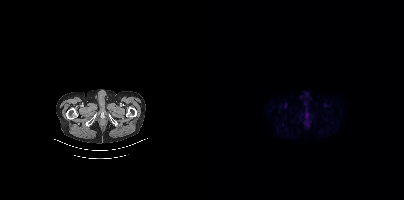
Two-panel axial: CT | PSMA PET, [18F]PSMA-1007 tracer. Slice 36 of 383. PET matrix 200×200, 4.1 mm in-plane voxel size. This slice has no annotated PSMA-avid lesion.